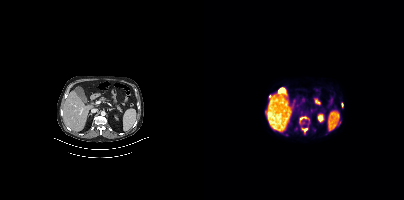
Coordinates are pixels of the whole 404×200 image, on the PET (right) panel. (showing 2 of 5 foci) PSMA-avid tumor lesion bounding box (x0, y0)-(x1, y1): (303, 128)-(307, 130). Small PSMA-avid focus (2 to 4 PET voxels across) near (center x, center y): (269, 96).